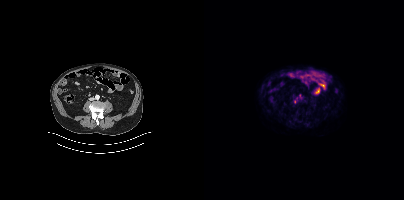
- Paired axial CT (left) and PSMA PET (right), 18F-PSMA tracer
- slice position z = -840 mm
- PET matrix 200×200, 4.1 mm in-plane voxel size
Findings: Only PSMA-avid lesion pieces thinner than 2 PET voxels on this slice (not listed).